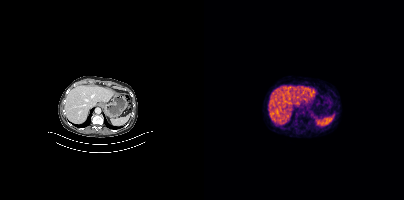
No PSMA-avid tumor lesions on this slice.